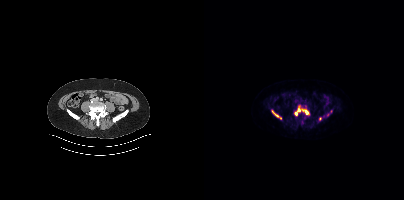
Findings: Coordinates are pixels of the whole 404×200 image, on the PET (right) panel. (showing 4 of 6 foci) PSMA-avid tumor lesion bounding boxes (x0, y0)-(x1, y1): (295, 108)-(300, 115) / (272, 110)-(278, 117) / (303, 110)-(308, 114). Small PSMA-avid focus (2 to 4 PET voxels across) near (center x, center y): (320, 118).
Technique: Two-panel axial: CT | PSMA PET, [18F]PSMA-1007 tracer. acquired on Siemens Biograph mCT Flow 20. slice position z = -842 mm. PET matrix 200×200, 4.1 mm in-plane voxel size.